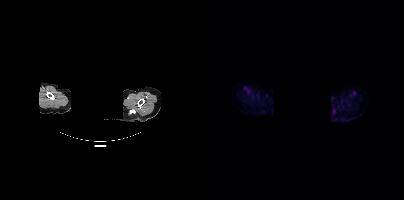
Two-panel axial: CT | PSMA PET, [18F]PSMA-1007 tracer. Slice 377 of 429. PET matrix 200×200, 4.1 mm in-plane voxel size. Facial anatomy redacted by setting a rectangular region of the head to black. This slice has no annotated PSMA-avid lesion.